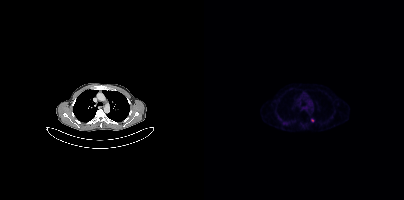
Coordinates are pixels of the whole 404×200 image, on the PET (right) panel. Small PSMA-avid focus (2 to 4 PET voxels across) near (center x, center y): (312, 120).